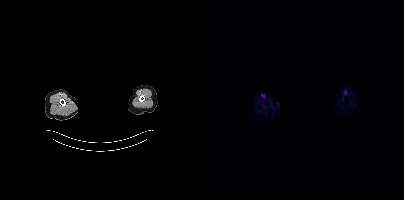
Findings: Negative for PSMA-avid disease on this slice.
- a rectangle over the head was blacked out to remove identifiable facial features
- Left: CT. Right: PSMA PET, same axial level, 18F-PSMA tracer
- acquired on Siemens Biograph mCT Flow 20
- slice position z = -1058 mm